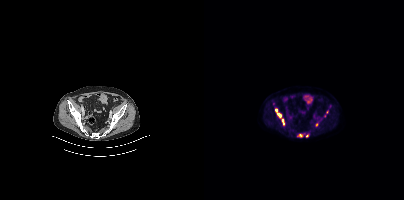
Paired axial CT (left) and PSMA PET (right), [18F]PSMA-1007 tracer. Acquired on Siemens Biograph mCT Flow 20. Slice 103 of 413. PET matrix 200×200, 4.1 mm in-plane voxel size.
Coordinates are pixels of the whole 404×200 image, on the PET (right) panel. PSMA-avid tumor lesion bounding boxes (partial; 2 more foci not listed):
| # | x0 | y0 | x1 | y1 |
|---|---|---|---|---|
| 1 | 275 | 108 | 281 | 118 |
| 2 | 297 | 134 | 302 | 137 |
| 3 | 282 | 119 | 284 | 124 |
Small PSMA-avid foci (2 to 4 PET voxels across) near (center x, center y): (307, 135); (317, 124).